modality: PSMA PET/CT | tracer: [18F]PSMA-1007 | view: axial
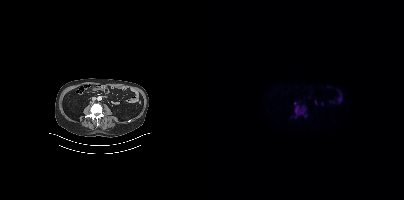
Coordinates are pixels of the whole 404×200 image, on the PET (right) panel. PSMA-avid tumor lesion bounding box (x0,y0,x1,y1): [297,106,306,117].